modality: PSMA PET/CT | tracer: 18F | view: axial
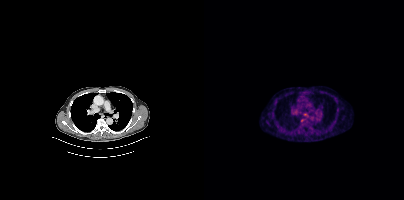
Coordinates are pixels of the whole 404×200 image, on the PET (right) panel. PSMA-avid tumor lesion bounding box (x0, y0)-(x1, y1): (300, 118)-(305, 123).